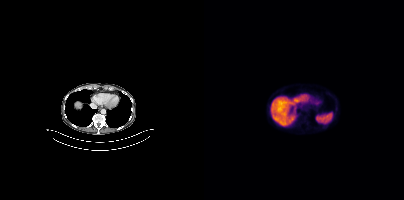
This slice has no annotated PSMA-avid lesion.